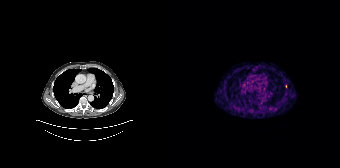
modality: PSMA PET/CT | tracer: 68Ga | view: axial
Coordinates are pixels of the whole 340×168 image, on the PET (right) panel. Small PSMA-avid focus (2 to 4 PET voxels across) near (center x, center y): (285, 86).